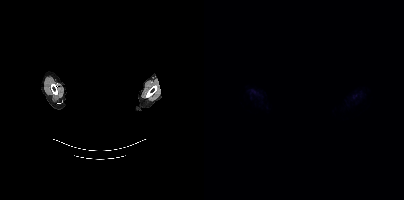
No PSMA-avid tumor lesions on this slice. An anonymization step blacked out a rectangle over the head in this scan. Paired axial CT (left) and PSMA PET (right), 18F-PSMA tracer. Slice position z = -344 mm.